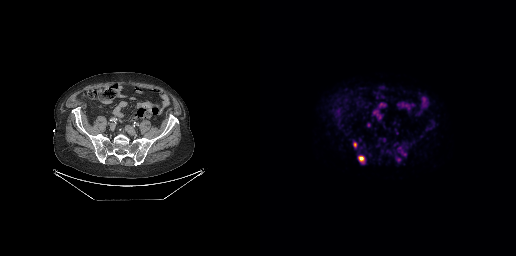
Two-panel axial: CT | PSMA PET, [18F]PSMA-1007 tracer. PET matrix 256×256, 2.7 mm in-plane voxel size.
Coordinates are pixels of the whole 516×256 image, on the PET (right) panel. PSMA-avid tumor lesion bounding boxes:
| # | x0 | y0 | x1 | y1 |
|---|---|---|---|---|
| 1 | 358 | 155 | 364 | 163 |
| 2 | 398 | 147 | 406 | 155 |
| 3 | 353 | 142 | 356 | 147 |
Small PSMA-avid foci (2 to 4 PET voxels across) near (center x, center y): (398, 159); (338, 110).